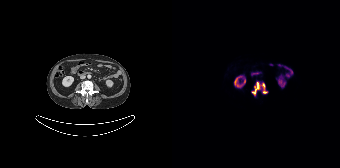
Coordinates are pixels of the whole 340×168 image, on the PET (right) panel. PSMA-avid tumor lesion bounding box (x0,y0,x1,y1): [251,81,267,96].
modality: PSMA PET/CT | tracer: [18F]PSMA-1007 | view: axial | PET matrix: 168×168